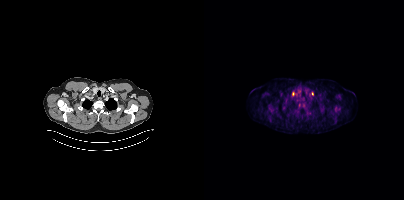
{"image_size":[404,200],"boxes_on":"pet_panel","coord_format":"x0,y0,x1,y1","lesion_bboxes":[],"small_foci_centers":[[312,93],[292,93]],"modality":"PSMA PET/CT","view":"axial","tracer":"18F"}